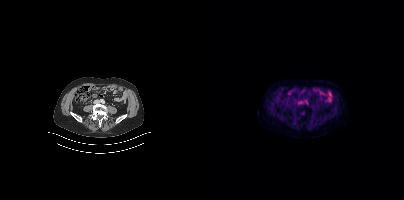
No PSMA-avid tumor lesions on this slice.